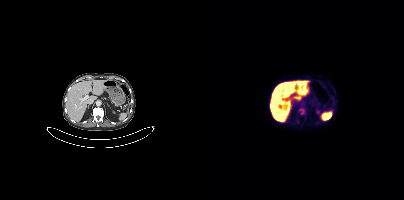
Left: CT. Right: PSMA PET, same axial level, 18F-PSMA tracer. PET matrix 200×200, 4.1 mm in-plane voxel size.
Coordinates are pixels of the whole 404×200 image, on the PET (right) panel. PSMA-avid tumor lesion bounding boxes:
| # | x0 | y0 | x1 | y1 |
|---|---|---|---|---|
| 1 | 301 | 110 | 303 | 114 |